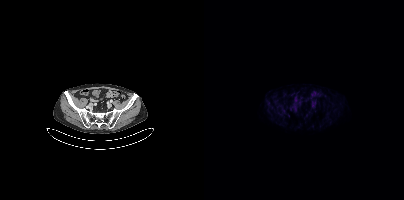
Left: CT. Right: PSMA PET, same axial level, 18F-PSMA tracer. Acquired on Siemens Biograph mCT Flow 20. Slice 110 of 431. No tumor lesions annotated on this slice.